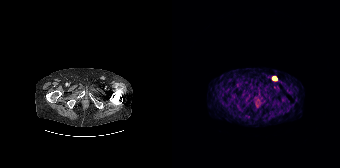
Technique: Two-panel axial: CT | PSMA PET, [68Ga]Ga-PSMA-11 tracer. acquired on Siemens Biograph 64-4R TruePoint.
Findings: Coordinates are pixels of the whole 340×168 image, on the PET (right) panel. Small PSMA-avid focus (2 to 4 PET voxels across) near (center x, center y): (274, 78).